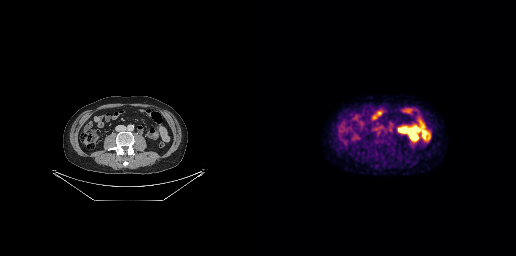
- Paired axial CT (left) and PSMA PET (right), [18F]PSMA-1007 tracer
- acquired on GE Discovery 690
- slice position z = -521 mm
Findings: No tumor lesions annotated on this slice.